Two-panel axial: CT | PSMA PET, [18F]PSMA-1007 tracer. Acquired on Siemens Biograph mCT Flow 20. Slice 399 of 466. PET matrix 200×200, 4.1 mm in-plane voxel size. Any black rectangle here is a de-identification mask.
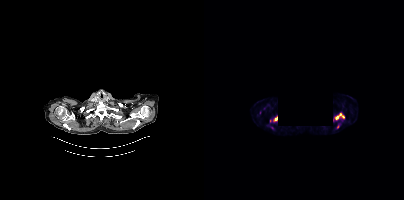
Coordinates are pixels of the whole 404×200 image, on the PET (right) panel. (showing 4 of 5 foci) PSMA-avid tumor lesion bounding boxes (x0, y0)-(x1, y1): (335, 113)-(344, 119); (273, 116)-(277, 121). Small PSMA-avid foci (2 to 4 PET voxels across) near (center x, center y): (270, 121); (337, 126).